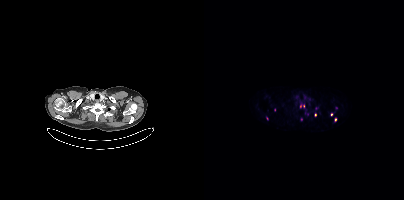
Technique: Paired axial CT (left) and PSMA PET (right), [68Ga]Ga-PSMA-11 tracer. acquired on Siemens Biograph mCT Flow 20. slice position z = -939 mm.
Findings: Coordinates are pixels of the whole 404×200 image, on the PET (right) panel. (showing 6 of 9 foci) Small PSMA-avid foci (2 to 4 PET voxels across) near (center x, center y): (300, 106) / (331, 114) / (315, 115) / (266, 118) / (301, 119) / (335, 119).